Technique: Two-panel axial: CT | PSMA PET, 18F tracer. slice position z = -670 mm. PET matrix 200×200, 4.1 mm in-plane voxel size.
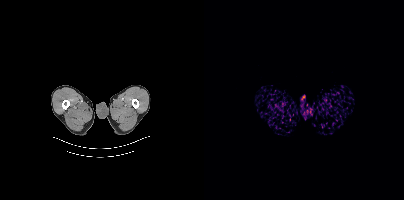
Findings: This slice has no annotated PSMA-avid lesion.